- Two-panel axial: CT | PSMA PET, 18F-PSMA tracer
- acquired on GE Discovery 690
- slice position z = -452 mm
- PET matrix 256×256, 2.7 mm in-plane voxel size
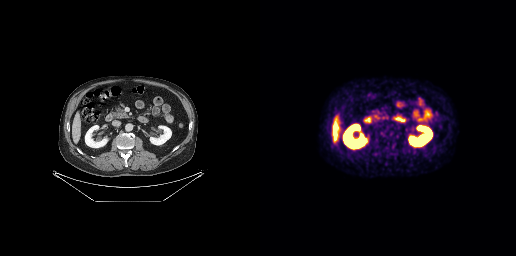
Findings: No PSMA-avid tumor lesions on this slice.